- Left: CT. Right: PSMA PET, same axial level, [18F]PSMA-1007 tracer
- acquired on Siemens Biograph mCT Flow 20
- slice 36 of 444
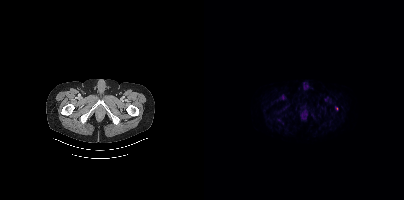
Findings: Coordinates are pixels of the whole 404×200 image, on the PET (right) panel. Small PSMA-avid focus (2 to 4 PET voxels across) near (center x, center y): (336, 108).